- Left: CT. Right: PSMA PET, same axial level, [18F]PSMA-1007 tracer
- acquired on Siemens Biograph mCT Flow 20
- PET matrix 200×200, 4.1 mm in-plane voxel size
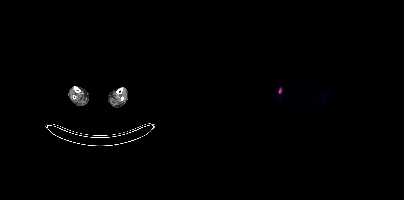
Findings: Coordinates are pixels of the whole 404×200 image, on the PET (right) panel. PSMA-avid tumor lesion bounding box (x0, y0)-(x1, y1): (278, 88)-(281, 93).